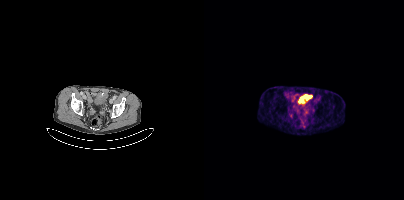
Left: CT. Right: PSMA PET, same axial level, [68Ga]Ga-PSMA-11 tracer. Slice position z = -857 mm. PET matrix 200×200, 4.1 mm in-plane voxel size. Coordinates are pixels of the whole 404×200 image, on the PET (right) panel. (showing 1 of 2 foci) Small PSMA-avid focus (2 to 4 PET voxels across) near (center x, center y): (290, 115).